- Left: CT. Right: PSMA PET, same axial level, 18F-PSMA tracer
- acquired on Siemens Biograph 64-4R TruePoint
- PET matrix 168×168, 4.1 mm in-plane voxel size
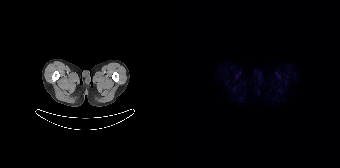
Findings: No PSMA-avid tumor lesions on this slice.